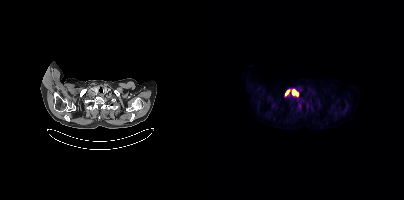
Left: CT. Right: PSMA PET, same axial level, [18F]PSMA-1007 tracer. Coordinates are pixels of the whole 404×200 image, on the PET (right) panel. PSMA-avid tumor lesion bounding boxes (x0,y0,x1,y1): [292,89,298,95], [285,90,289,95].